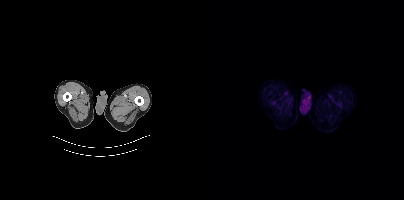
Findings: No tumor lesions annotated on this slice.
Technique: Left: CT. Right: PSMA PET, same axial level, 18F tracer. PET matrix 200×200, 4.1 mm in-plane voxel size.